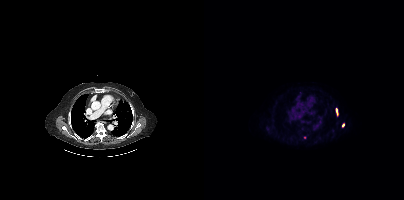
Coordinates are pixels of the whole 404×200 image, on the PET (right) panel. PSMA-avid tumor lesion bounding box (x0,y0,x1,y1): [336,108,337,115]. Small PSMA-avid focus (2 to 4 PET voxels across) near (center x, center y): (343, 125).